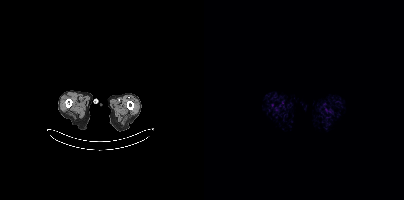
{"modality":"PSMA PET/CT","view":"axial","tracer":"18F","image_size":[404,200],"boxes_on":"pet_panel","coord_format":"x0,y0,x1,y1","psma_avid_lesions":false}